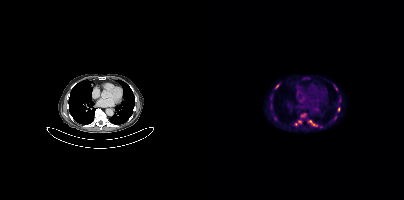
Coordinates are pixels of the whole 404×200 image, on the PET (right) panel. (showing 2 of 5 foci) PSMA-avid tumor lesion bounding box (x0,y0,x1,y1): [308,120,316,126]. Small PSMA-avid focus (2 to 4 PET voxels across) near (center x, center y): (295, 124).